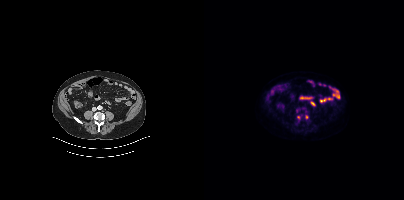
modality: PSMA PET/CT | tracer: [18F]PSMA-1007 | view: axial
Only PSMA-avid lesion pieces thinner than 2 PET voxels on this slice (not listed).